Technique: Two-panel axial: CT | PSMA PET, 18F tracer. slice position z = -1306 mm.
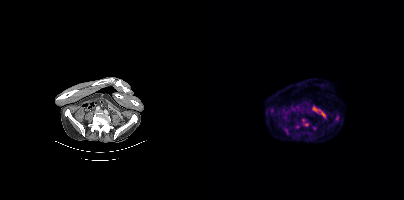
Findings: Coordinates are pixels of the whole 404×200 image, on the PET (right) panel. PSMA-avid tumor lesion bounding boxes (x0, y0)-(x1, y1): (302, 119)-(308, 126) / (284, 128)-(287, 132).